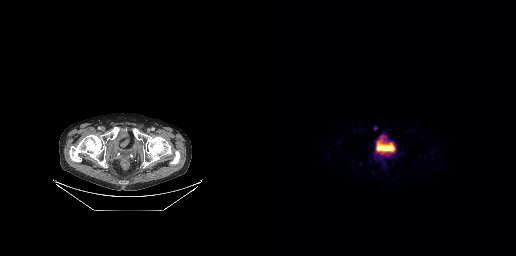
- Paired axial CT (left) and PSMA PET (right), 68Ga tracer
Findings: Coordinates are pixels of the whole 516×256 image, on the PET (right) panel. Small PSMA-avid focus (2 to 4 PET voxels across) near (center x, center y): (375, 128).